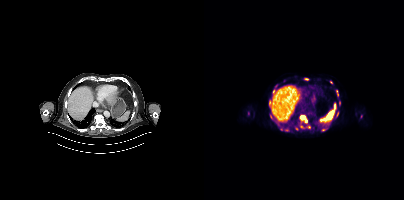
Coordinates are pixels of the whole 404×200 image, on the PET (right) panel. (showing 13 of 15 foci) PSMA-avid tumor lesion bounding boxes (x1, y1, x2, y2): x1=300 y1=115 x2=307 y2=122 | x1=299 y1=124 x2=303 y2=128 | x1=269 y1=101 x2=271 y2=109 | x1=273 y1=90 x2=276 y2=94 | x1=270 y1=114 x2=272 y2=119 | x1=322 y1=129 x2=326 y2=131 | x1=336 y1=90 x2=338 y2=95. Small PSMA-avid foci (2 to 4 PET voxels across) near (center x, center y): (306, 79) | (331, 82) | (339, 103) | (337, 115) | (286, 129) | (308, 126).